- Left: CT. Right: PSMA PET, same axial level, 18F-PSMA tracer
- slice 114 of 263
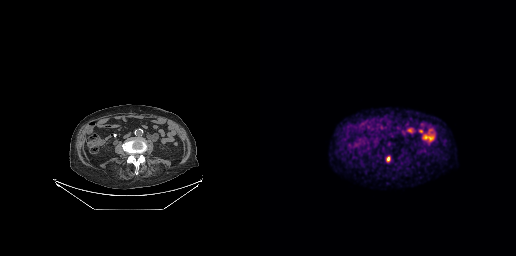
Findings: Coordinates are pixels of the whole 516×256 image, on the PET (right) panel. Small PSMA-avid focus (2 to 4 PET voxels across) near (center x, center y): (388, 157).